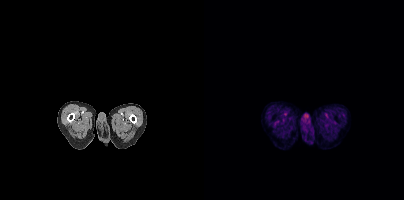
No PSMA-avid tumor lesions on this slice.